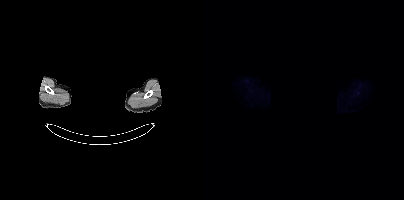
Negative for PSMA-avid disease on this slice. Privacy masking over the head, with the pixels inside a rectangle set to black. Two-panel axial: CT | PSMA PET, 18F-PSMA tracer. PET matrix 200×200, 4.1 mm in-plane voxel size.